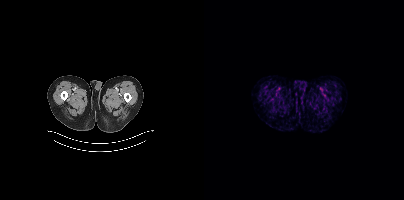
Two-panel axial: CT | PSMA PET, 18F-PSMA tracer. Slice 17 of 429. PET matrix 200×200, 4.1 mm in-plane voxel size. No tumor lesions annotated on this slice.